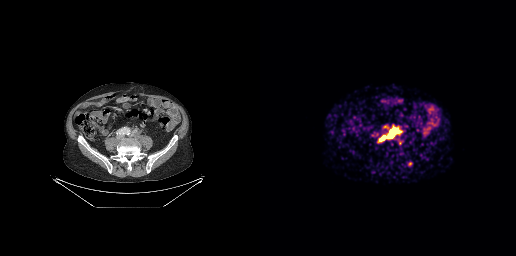
Findings: Coordinates are pixels of the whole 516×256 image, on the PET (right) panel. PSMA-avid tumor lesion bounding box (x1, y1, x2, y2): x1=379 y1=126 x2=402 y2=140. Small PSMA-avid foci (2 to 4 PET voxels across) near (center x, center y): (410, 163) | (385, 126).
Technique: Paired axial CT (left) and PSMA PET (right), [68Ga]Ga-PSMA-11 tracer. slice 35 of 189. PET matrix 256×256, 2.7 mm in-plane voxel size.